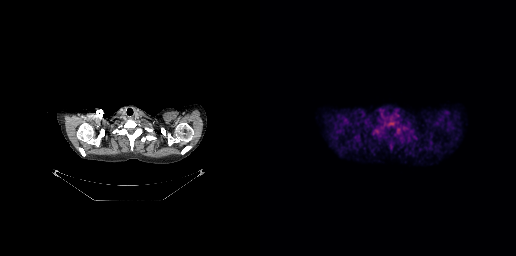
Left: CT. Right: PSMA PET, same axial level, [18F]PSMA-1007 tracer. Acquired on GE Discovery 690. PET matrix 256×256, 2.7 mm in-plane voxel size.
Coordinates are pixels of the whole 516×256 image, on the PET (right) panel. PSMA-avid tumor lesion bounding boxes:
| # | x0 | y0 | x1 | y1 |
|---|---|---|---|---|
| 1 | 387 | 118 | 395 | 126 |
Small PSMA-avid focus (2 to 4 PET voxels across) near (center x, center y): (384, 124).